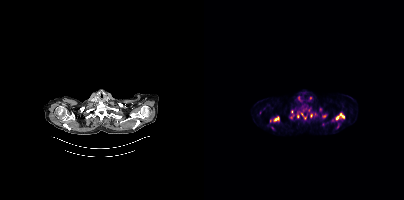
Findings: Coordinates are pixels of the whole 404×200 image, on the PET (right) panel. (showing 9 of 12 foci) PSMA-avid tumor lesion bounding boxes (x1, y1, x2, y2): x1=335 y1=113 x2=344 y2=120; x1=273 y1=116 x2=279 y2=122; x1=290 y1=110 x2=294 y2=118; x1=297 y1=112 x2=299 y2=118. Small PSMA-avid foci (2 to 4 PET voxels across) near (center x, center y): (324, 116); (270, 120); (311, 115); (301, 114); (272, 127).
- Paired axial CT (left) and PSMA PET (right), [18F]PSMA-1007 tracer
- PET matrix 200×200, 4.1 mm in-plane voxel size